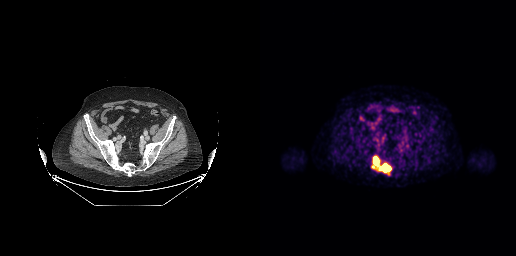
{"modality":"PSMA PET/CT","view":"axial","tracer":"18F-PSMA","image_size":[516,256],"boxes_on":"pet_panel","coord_format":"x0,y0,x1,y1","lesion_bboxes":[[371,155,391,174]]}